- Left: CT. Right: PSMA PET, same axial level, 18F-PSMA tracer
- acquired on Siemens Biograph mCT Flow 20
- PET matrix 200×200, 4.1 mm in-plane voxel size
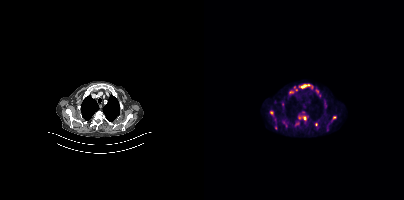
Findings: Coordinates are pixels of the whole 404×200 image, on the PET (right) panel. (showing 10 of 12 foci) PSMA-avid tumor lesion bounding boxes (x1, y1, x2, y2): x1=298 y1=115 x2=308 y2=123 | x1=300 y1=84 x2=312 y2=88 | x1=289 y1=86 x2=297 y2=93 | x1=274 y1=122 x2=276 y2=129 | x1=295 y1=122 x2=299 y2=125 | x1=314 y1=122 x2=317 y2=126. Small PSMA-avid foci (2 to 4 PET voxels across) near (center x, center y): (271, 112) | (324, 101) | (334, 117) | (303, 112).